- Paired axial CT (left) and PSMA PET (right), 18F-PSMA tracer
- slice position z = -875 mm
- PET matrix 200×200, 4.1 mm in-plane voxel size
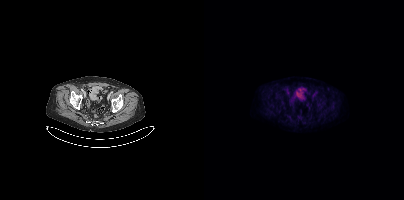
Findings: No PSMA-avid tumor lesions on this slice.